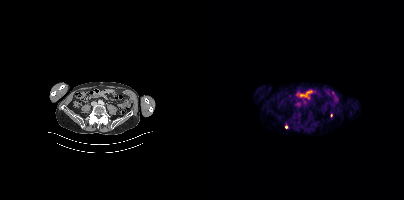
Findings: Coordinates are pixels of the whole 404×200 image, on the PET (right) panel. PSMA-avid tumor lesion bounding box (x1, y1, x2, y2): x1=285 y1=124 x2=288 y2=128. Small PSMA-avid focus (2 to 4 PET voxels across) near (center x, center y): (331, 115).
Technique: Paired axial CT (left) and PSMA PET (right), 18F tracer. slice position z = -824 mm.